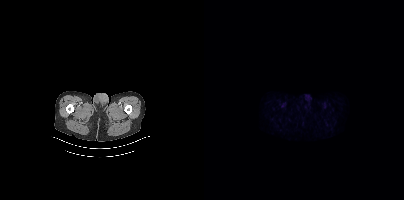
{"modality":"PSMA PET/CT","view":"axial","tracer":"[18F]PSMA-1007","image_size":[404,200],"boxes_on":"pet_panel","coord_format":"x0,y0,x1,y1","psma_avid_lesions":false}